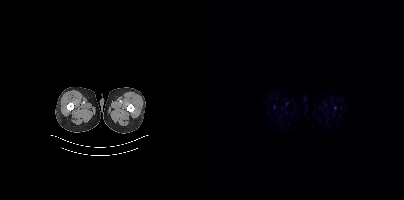
No PSMA-avid tumor lesions on this slice.